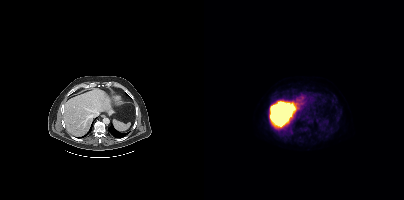
Negative for PSMA-avid disease on this slice.